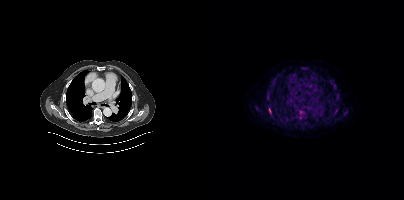
Coordinates are pixels of the whole 404×200 image, on the PET (right) panel. PSMA-avid tumor lesion bounding boxes (x0, y0)-(x1, y1): (298, 111)-(307, 120) / (267, 89)-(271, 94) / (332, 109)-(337, 115) / (331, 80)-(336, 86) / (270, 81)-(274, 86) / (336, 95)-(339, 99) / (303, 67)-(308, 70) / (268, 107)-(271, 114) / (256, 107)-(259, 111).